- Left: CT. Right: PSMA PET, same axial level, [18F]PSMA-1007 tracer
- acquired on Siemens Biograph mCT Flow 20
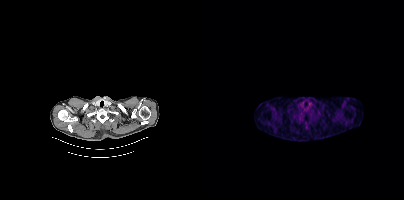
Findings: No tumor lesions annotated on this slice.